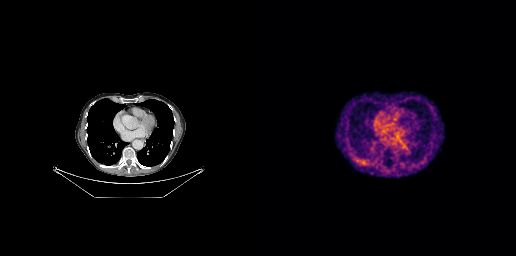
- Left: CT. Right: PSMA PET, same axial level, 68Ga tracer
- slice position z = -445 mm
- PET matrix 256×256, 2.7 mm in-plane voxel size
Findings: This slice has no annotated PSMA-avid lesion.